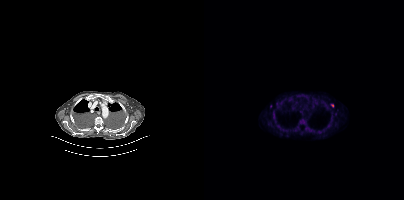
Coordinates are pixels of the whole 404×200 image, on the PET (right) panel. (showing 3 of 6 foci) Small PSMA-avid foci (2 to 4 PET voxels across) near (center x, center y): (332, 105) / (270, 106) / (301, 111).
modality: PSMA PET/CT | tracer: 18F | view: axial